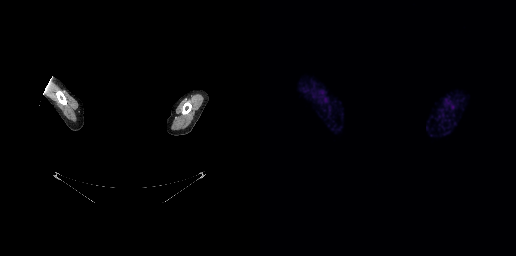
Face de-identified by blanking a block of the head.
This slice has no annotated PSMA-avid lesion.